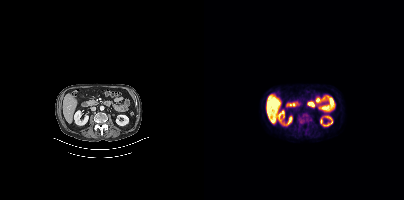
Findings: Coordinates are pixels of the whole 404×200 image, on the PET (right) panel. PSMA-avid tumor lesion bounding box (x1, y1, x2, y2): x1=301 y1=116 x2=307 y2=122.
- Paired axial CT (left) and PSMA PET (right), 18F-PSMA tracer
- acquired on Siemens Biograph mCT Flow 20
- PET matrix 200×200, 4.1 mm in-plane voxel size